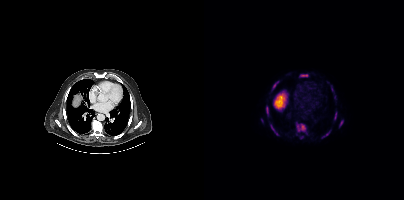
modality: PSMA PET/CT | tracer: 18F | view: axial
Coordinates are pixels of the whole 404×200 image, on the PET (right) panel. (showing 11 of 12 foci) PSMA-avid tumor lesion bounding boxes (x1, y1, x2, y2): x1=296 y1=122 x2=306 y2=135; x1=271 y1=125 x2=279 y2=135; x1=272 y1=81 x2=279 y2=87; x1=300 y1=74 x2=308 y2=76; x1=322 y1=130 x2=330 y2=138; x1=339 y1=120 x2=343 y2=127; x1=266 y1=106 x2=268 y2=112; x1=334 y1=112 x2=336 y2=119; x1=331 y1=85 x2=333 y2=91; x1=334 y1=95 x2=336 y2=99. Small PSMA-avid focus (2 to 4 PET voxels across) near (center x, center y): (301, 137).